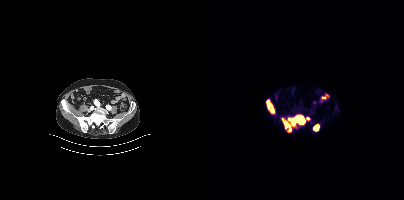
Findings: Coordinates are pixels of the whole 404×200 image, on the PET (right) panel. PSMA-avid tumor lesion bounding boxes (x0, y0)-(x1, y1): (282, 115)-(305, 131) | (266, 99)-(274, 113) | (313, 124)-(319, 130). Small PSMA-avid focus (2 to 4 PET voxels across) near (center x, center y): (307, 118).
- Two-panel axial: CT | PSMA PET, 18F-PSMA tracer
- acquired on Siemens Biograph mCT Flow 20
- slice position z = -816 mm